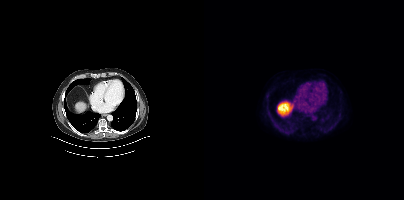
{"modality":"PSMA PET/CT","view":"axial","tracer":"18F-PSMA","image_size":[404,200],"boxes_on":"pet_panel","coord_format":"x0,y0,x1,y1","psma_avid_lesions":false}